modality: PSMA PET/CT | tracer: [68Ga]Ga-PSMA-11 | view: axial
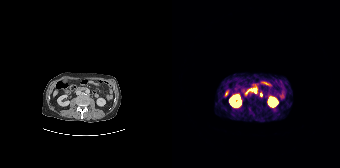
Coordinates are pixels of the whole 340×168 image, on the PET (right) panel. (showing 1 of 2 foci) Small PSMA-avid focus (2 to 4 PET voxels across) near (center x, center y): (260, 94).